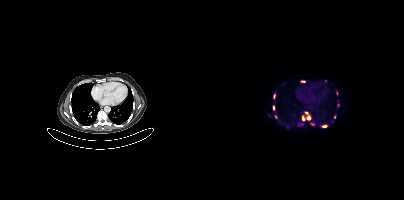
Findings: Coordinates are pixels of the whole 404×200 image, on the PET (right) panel. (showing 8 of 11 foci) PSMA-avid tumor lesion bounding boxes (x0,y0,x1,y1): [302,112,310,120] [323,125,327,127]. Small PSMA-avid foci (2 to 4 PET voxels across) near (center x, center y): (273, 107) (302, 81) (274, 96) (338, 105) (275, 116) (334, 116).
- Two-panel axial: CT | PSMA PET, 18F-PSMA tracer
- slice 264 of 407